- Paired axial CT (left) and PSMA PET (right), 68Ga tracer
- acquired on GE Discovery 690
- slice position z = -693 mm
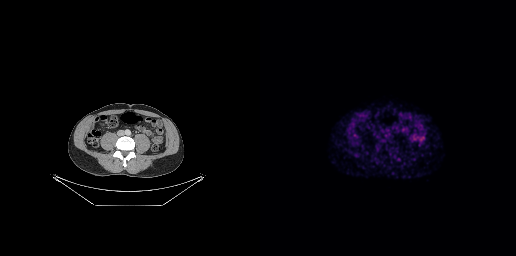
Findings: No tumor lesions annotated on this slice.